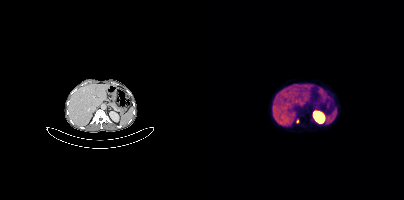
Paired axial CT (left) and PSMA PET (right), 68Ga-PSMA tracer. Coordinates are pixels of the whole 404×200 image, on the PET (right) panel. Small PSMA-avid focus (2 to 4 PET voxels across) near (center x, center y): (297, 120).